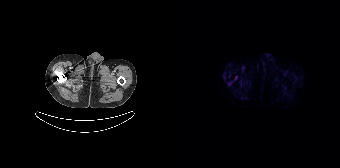
Paired axial CT (left) and PSMA PET (right), 18F-PSMA tracer. Acquired on Siemens Biograph 64-4R TruePoint. PET matrix 168×168, 4.1 mm in-plane voxel size. Negative for PSMA-avid disease on this slice.